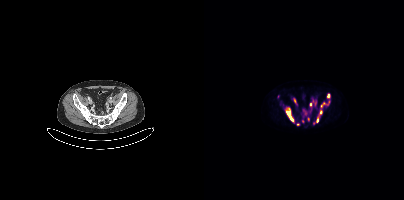
Left: CT. Right: PSMA PET, same axial level, 18F-PSMA tracer. PET matrix 200×200, 4.1 mm in-plane voxel size. Coordinates are pixels of the whole 404×200 image, on the PET (right) panel. (showing 10 of 12 foci) PSMA-avid tumor lesion bounding boxes (x0, y0)-(x1, y1): (286, 111)-(294, 123) | (310, 100)-(316, 105) | (293, 98)-(296, 103) | (320, 110)-(322, 114) | (307, 117)-(309, 121). Small PSMA-avid foci (2 to 4 PET voxels across) near (center x, center y): (328, 95) | (317, 120) | (298, 124) | (323, 103) | (302, 121).